- Two-panel axial: CT | PSMA PET, 18F tracer
- slice 75 of 417
- PET matrix 200×200, 4.1 mm in-plane voxel size
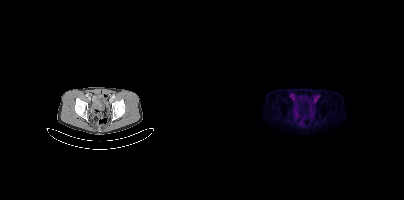
Findings: This slice has no annotated PSMA-avid lesion.